Technique: Left: CT. Right: PSMA PET, same axial level, [68Ga]Ga-PSMA-11 tracer. slice 177 of 195. PET matrix 168×168, 4.1 mm in-plane voxel size.
Note: Head region blanked for anonymization (face removed).
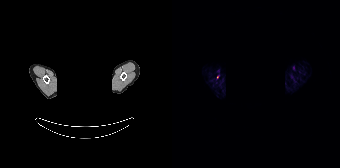
Findings: Coordinates are pixels of the whole 340×168 image, on the PET (right) panel. Small PSMA-avid focus (2 to 4 PET voxels across) near (center x, center y): (217, 77).